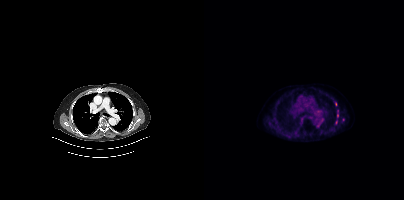
Findings: Coordinates are pixels of the whole 404×200 image, on the PET (right) panel. (showing 2 of 3 foci) Small PSMA-avid foci (2 to 4 PET voxels across) near (center x, center y): (337, 111) / (335, 104).
Technique: Left: CT. Right: PSMA PET, same axial level, 18F-PSMA tracer. acquired on Siemens Biograph mCT Flow 20.